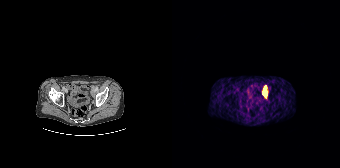
Coordinates are pixels of the whole 340×168 image, on the PET (right) panel. PSMA-avid tumor lesion bounding box (x1, y1, x2, y2): x1=263 y1=86 x2=267 y2=96.